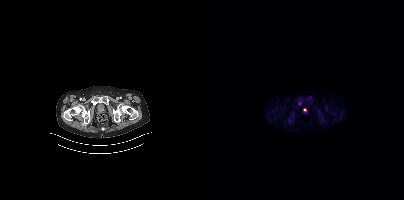
- Paired axial CT (left) and PSMA PET (right), 18F tracer
Findings: Coordinates are pixels of the whole 404×200 image, on the PET (right) panel. Small PSMA-avid focus (2 to 4 PET voxels across) near (center x, center y): (300, 103).